Two-panel axial: CT | PSMA PET, [18F]PSMA-1007 tracer. Acquired on Siemens Biograph mCT Flow 20.
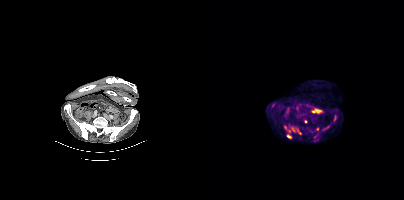
Coordinates are pixels of the whole 404×200 image, on the PET (right) panel. PSMA-avid tumor lesion bounding boxes (x0,y0,x1,y1): [292,128,301,134]; [324,125,330,130]; [287,135,291,138]; [334,115,336,121]; [285,126,287,131]. Small PSMA-avid foci (2 to 4 PET voxels across) near (center x, center y): (273, 104); (317, 128); (305, 121); (289, 130); (314, 136).